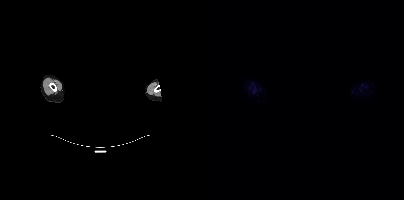
This slice has no annotated PSMA-avid lesion.
An anonymization step blacked out a rectangle over the head in this scan.